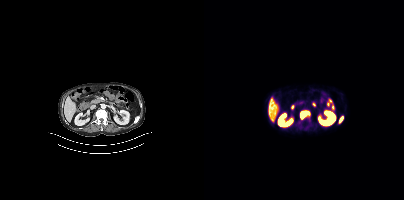
- Paired axial CT (left) and PSMA PET (right), 18F tracer
- acquired on Siemens Biograph mCT Flow 20
- slice 172 of 401
- PET matrix 200×200, 4.1 mm in-plane voxel size
Findings: Coordinates are pixels of the whole 404×200 image, on the PET (right) panel. PSMA-avid tumor lesion bounding boxes (x0, y0)-(x1, y1): (300, 111)-(310, 121); (339, 116)-(343, 122).